modality: PSMA PET/CT | tracer: 68Ga | view: axial
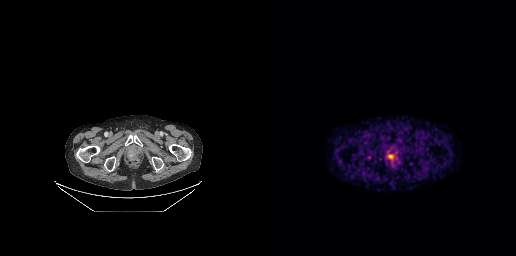
Coordinates are pixels of the whole 516×256 image, on the PET (right) panel. PSMA-avid tumor lesion bounding box (x1, y1, x2, y2): x1=387 y1=154 x2=394 y2=160.